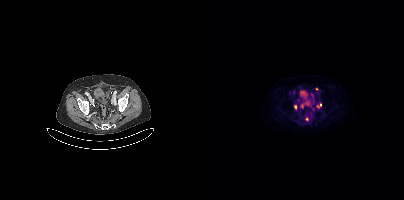
{"modality":"PSMA PET/CT","view":"axial","tracer":"18F","image_size":[404,200],"boxes_on":"pet_panel","coord_format":"x0,y0,x1,y1","partial":true,"lesion_bboxes":[[300,104,303,108],[317,103,321,107],[294,105,296,109]],"small_foci_centers":[[306,119]]}